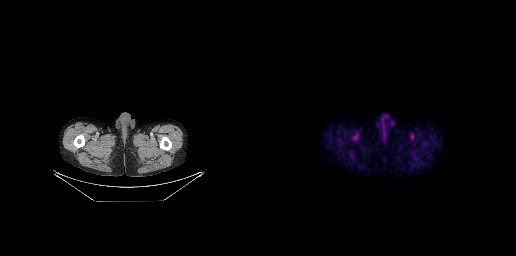
{"modality":"PSMA PET/CT","view":"axial","tracer":"18F-PSMA","image_size":[516,256],"boxes_on":"pet_panel","coord_format":"x0,y0,x1,y1","psma_avid_lesions":false}